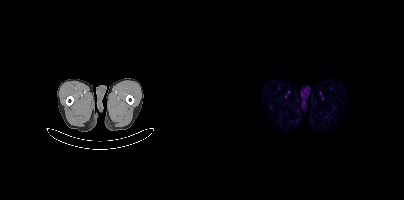
This slice has no annotated PSMA-avid lesion.